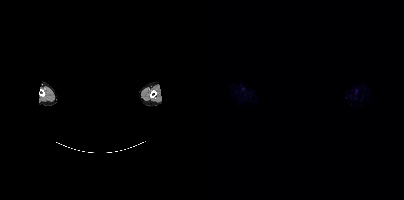
Left: CT. Right: PSMA PET, same axial level, 18F tracer. PET matrix 200×200, 4.1 mm in-plane voxel size. A rectangular block over the head has been blanked out for de-identification. No PSMA-avid tumor lesions on this slice.